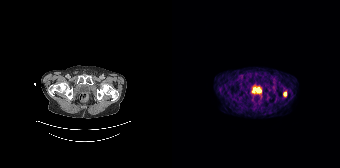
Technique: Two-panel axial: CT | PSMA PET, [68Ga]Ga-PSMA-11 tracer. slice 33 of 165.
Findings: Coordinates are pixels of the whole 340×168 image, on the PET (right) panel. PSMA-avid tumor lesion bounding box (x1, y1, x2, y2): x1=283 y1=92 x2=286 y2=96.